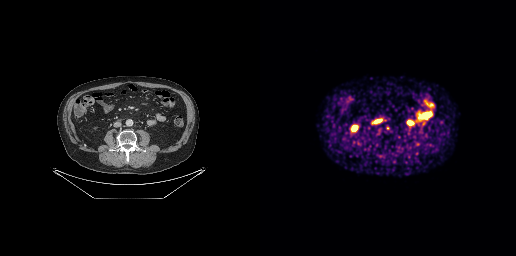
Coordinates are pixels of the whole 516×256 image, on the PET (right) panel. Small PSMA-avid focus (2 to 4 PET voxels across) near (center x, center y): (387, 127). Paired axial CT (left) and PSMA PET (right), 68Ga-PSMA tracer. Acquired on GE Discovery 690. Slice 105 of 263. PET matrix 256×256, 2.7 mm in-plane voxel size.